Two-panel axial: CT | PSMA PET, 18F tracer. Slice position z = -1347 mm.
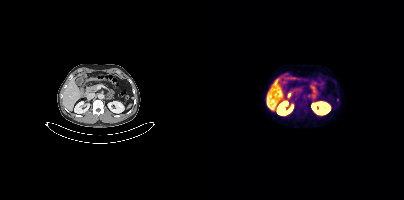
Coordinates are pixels of the whole 404×200 image, on the PET (right) panel. Small PSMA-avid focus (2 to 4 PET voxels across) near (center x, center y): (337, 100).